modality: PSMA PET/CT | tracer: 18F | view: axial
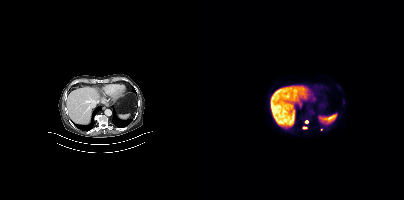
Coordinates are pixels of the whole 404×200 image, on the PET (right) panel. (showing 2 of 3 foci) Small PSMA-avid foci (2 to 4 PET voxels across) near (center x, center y): (306, 121) (304, 127).